- Two-panel axial: CT | PSMA PET, [18F]PSMA-1007 tracer
- acquired on Siemens Biograph mCT Flow 20
- slice position z = -1755 mm
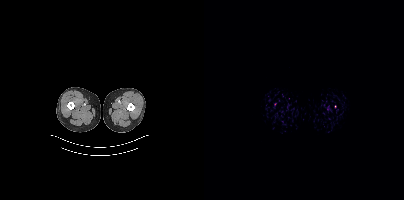
Findings: Negative for PSMA-avid disease on this slice.